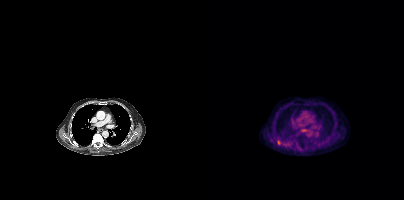
Coordinates are pixels of the whole 404×200 image, on the PET (right) panel. PSMA-avid tumor lesion bounding box (x0,y0,x1,y1): [277,140,280,144].